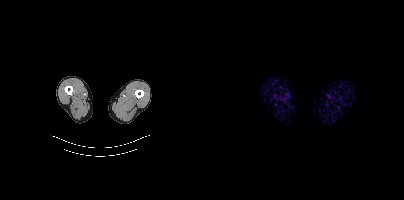
Left: CT. Right: PSMA PET, same axial level, 18F tracer. No PSMA-avid tumor lesions on this slice.